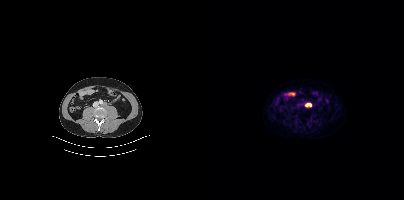
{"image_size":[404,200],"boxes_on":"pet_panel","coord_format":"x0,y0,x1,y1","lesion_bboxes":[[305,103,311,106]],"modality":"PSMA PET/CT","view":"axial","tracer":"[18F]PSMA-1007"}